- a rectangular block over the head has been blanked out for de-identification
- Paired axial CT (left) and PSMA PET (right), [18F]PSMA-1007 tracer
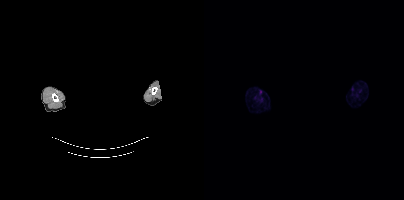
Findings: No PSMA-avid tumor lesions on this slice.